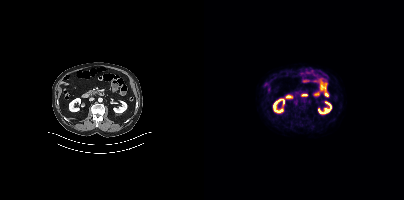
{"modality":"PSMA PET/CT","view":"axial","tracer":"[18F]PSMA-1007","image_size":[404,200],"boxes_on":"pet_panel","coord_format":"x0,y0,x1,y1","psma_avid_lesions":false}